modality: PSMA PET/CT | tracer: 18F-PSMA | view: axial | PET matrix: 200×200
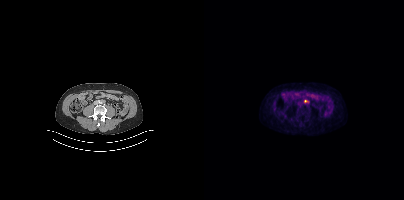
Coordinates are pixels of the whole 404×200 image, on the PET (right) panel. Small PSMA-avid focus (2 to 4 PET voxels across) near (center x, center y): (305, 101).